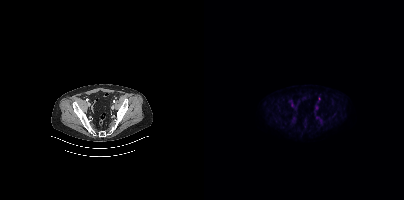
Only PSMA-avid lesion pieces thinner than 2 PET voxels on this slice (not listed).
modality: PSMA PET/CT | tracer: 18F | view: axial | PET matrix: 200×200